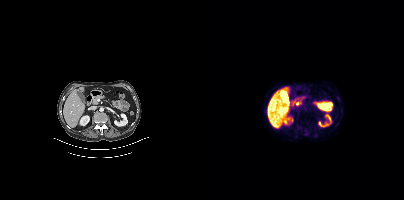
This slice has no annotated PSMA-avid lesion.